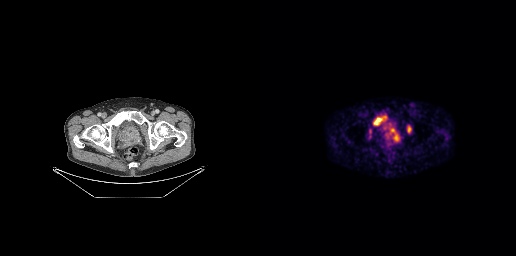
Technique: Paired axial CT (left) and PSMA PET (right), 68Ga tracer. acquired on GE Discovery 690. slice 60 of 263. PET matrix 256×256, 2.7 mm in-plane voxel size.
Findings: Coordinates are pixels of the whole 516×256 image, on the PET (right) panel. PSMA-avid tumor lesion bounding boxes (x0, y0)-(x1, y1): (383, 123)-(400, 141) | (373, 116)-(386, 125) | (407, 126)-(411, 131). Small PSMA-avid focus (2 to 4 PET voxels across) near (center x, center y): (370, 136).